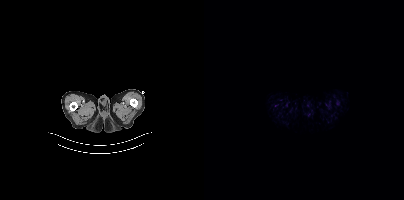
{"modality":"PSMA PET/CT","view":"axial","tracer":"[18F]PSMA-1007","image_size":[404,200],"boxes_on":"pet_panel","coord_format":"x0,y0,x1,y1","psma_avid_lesions":false}